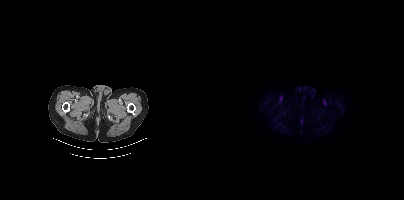
{"image_size":[404,200],"boxes_on":"pet_panel","coord_format":"x0,y0,x1,y1","psma_avid_lesions":false,"modality":"PSMA PET/CT","view":"axial","tracer":"[18F]PSMA-1007"}